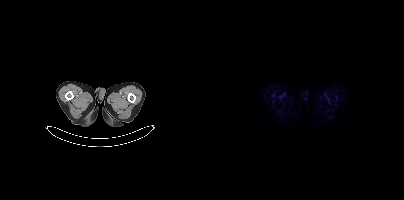
Two-panel axial: CT | PSMA PET, [18F]PSMA-1007 tracer. No PSMA-avid tumor lesions on this slice.